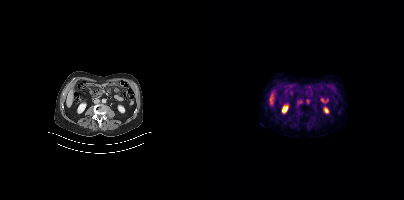
{"modality":"PSMA PET/CT","view":"axial","tracer":"18F","image_size":[404,200],"boxes_on":"pet_panel","coord_format":"x0,y0,x1,y1","psma_avid_lesions":false}